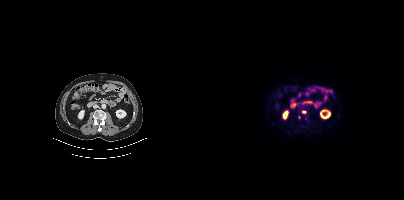
modality: PSMA PET/CT | tracer: [18F]PSMA-1007 | view: axial
Coordinates are pixels of the whole 404×200 image, on the PET (right) panel. (showing 1 of 2 foci) PSMA-avid tumor lesion bounding box (x1, y1, x2, y2): x1=302 y1=111 x2=306 y2=113.